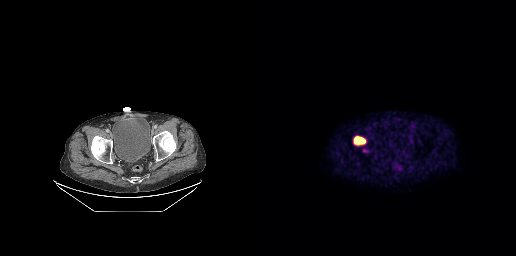
Paired axial CT (left) and PSMA PET (right), [18F]PSMA-1007 tracer. Slice position z = -690 mm. PET matrix 256×256, 2.7 mm in-plane voxel size. Coordinates are pixels of the whole 516×256 image, on the PET (right) panel. PSMA-avid tumor lesion bounding box (x1, y1, x2, y2): x1=354 y1=137 x2=365 y2=143.